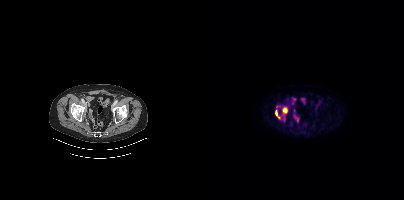
Coordinates are pixels of the whole 404×200 image, on the PET (right) panel. PSMA-avid tumor lesion bounding boxes (x0,y0,x1,y1): [283,108,287,112] [276,111,279,118].